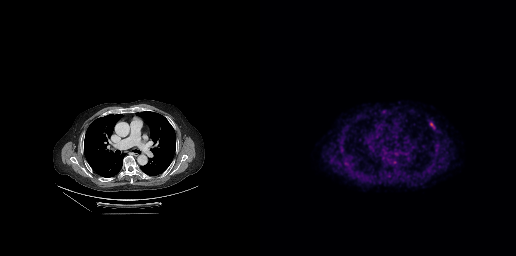
Coordinates are pixels of the whole 516×256 image, on the PET (right) panel. PSMA-avid tumor lesion bounding boxes (x0,y0,x1,y1): [342,160,350,168]; [429,121,435,129]; [340,146,343,153].